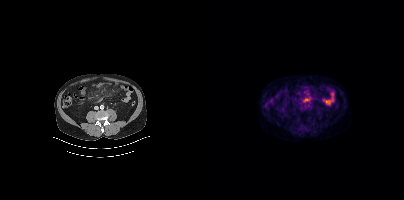
- Two-panel axial: CT | PSMA PET, 18F-PSMA tracer
- slice 143 of 397
Findings: No tumor lesions annotated on this slice.